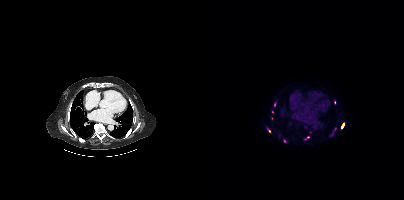
Technique: Two-panel axial: CT | PSMA PET, [18F]PSMA-1007 tracer.
Findings: Coordinates are pixels of the whole 404×200 image, on the PET (right) panel. (showing 7 of 8 foci) PSMA-avid tumor lesion bounding boxes (x1, y1, x2, y2): x1=341 y1=123 x2=344 y2=128; x1=267 y1=127 x2=270 y2=132; x1=304 y1=136 x2=309 y2=140. Small PSMA-avid foci (2 to 4 PET voxels across) near (center x, center y): (284, 140); (272, 118); (274, 104); (272, 112).